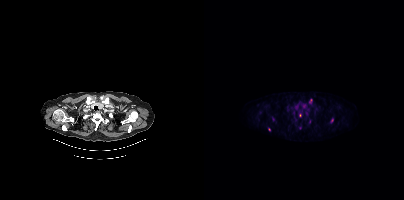
Findings: Coordinates are pixels of the whole 404×200 image, on the PET (right) panel. PSMA-avid tumor lesion bounding box (x0, y0)-(x1, y1): (272, 117)-(274, 121). Small PSMA-avid foci (2 to 4 PET voxels across) near (center x, center y): (332, 120) / (309, 121) / (300, 128) / (310, 100) / (300, 115) / (269, 129).
Technique: Paired axial CT (left) and PSMA PET (right), [18F]PSMA-1007 tracer. slice 372 of 450.